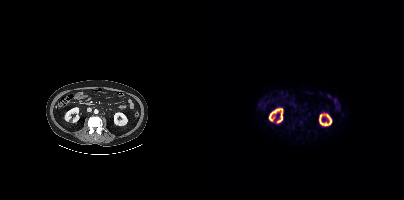
Technique: Left: CT. Right: PSMA PET, same axial level, 18F-PSMA tracer.
Findings: No tumor lesions annotated on this slice.